Technique: Paired axial CT (left) and PSMA PET (right), [68Ga]Ga-PSMA-11 tracer.
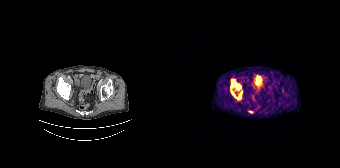
Findings: Coordinates are pixels of the whole 340×168 image, on the PET (right) panel. (showing 4 of 5 foci) PSMA-avid tumor lesion bounding boxes (x0,y0,x1,y1): [231,79,236,87], [237,85,240,89], [238,93,241,98], [231,91,234,96].